Paired axial CT (left) and PSMA PET (right), [18F]PSMA-1007 tracer. Acquired on Siemens Biograph mCT Flow 20. Slice position z = -1947 mm. PET matrix 200×200, 4.1 mm in-plane voxel size.
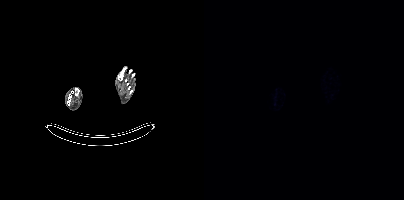
Negative for PSMA-avid disease on this slice.